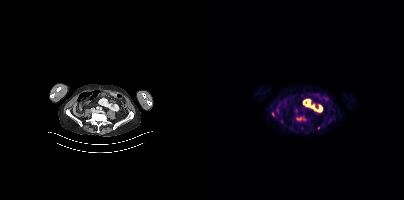
Coordinates are pixels of the whole 404×200 image, on the PET (right) panel. (showing 1 of 3 foci) PSMA-avid tumor lesion bounding box (x1, y1, x2, y2): x1=297 y1=117 x2=301 y2=120.
modality: PSMA PET/CT | tracer: 18F-PSMA | view: axial